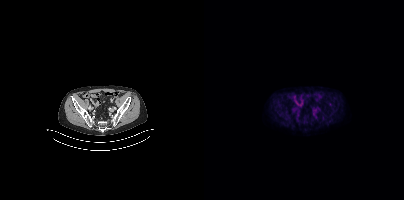
No tumor lesions annotated on this slice.